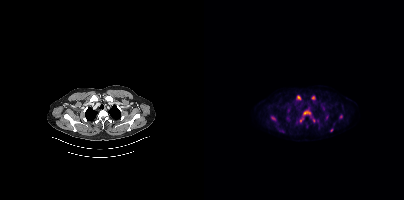
Findings: Coordinates are pixels of the whole 404×200 image, on the PET (right) panel. (showing 10 of 11 foci) PSMA-avid tumor lesion bounding boxes (x0,y0,x1,y1): [299,110,311,122], [296,95,300,100], [279,129,284,132], [271,117,275,119]. Small PSMA-avid foci (2 to 4 PET voxels across) near (center x, center y): (313, 97), (313, 120), (332, 129), (340, 116), (327, 115), (325, 118).
Technique: Left: CT. Right: PSMA PET, same axial level, [18F]PSMA-1007 tracer. PET matrix 200×200, 4.1 mm in-plane voxel size.